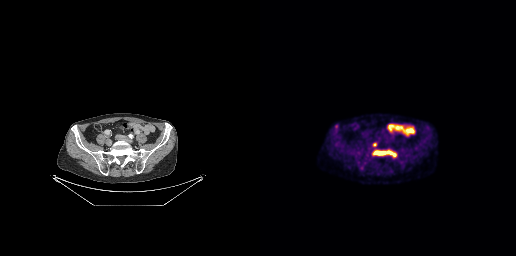
Findings: Coordinates are pixels of the whole 516×256 image, on the PET (right) panel. PSMA-avid tumor lesion bounding boxes (x0, y0)-(x1, y1): (372, 150)-(395, 156) | (372, 142)-(377, 147).
Technique: Two-panel axial: CT | PSMA PET, [18F]PSMA-1007 tracer.